modality: PSMA PET/CT | tracer: 68Ga-PSMA | view: axial
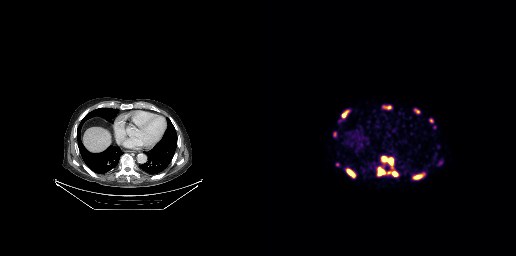
Coordinates are pixels of the whole 516×256 image, on the PET (right) panel. (showing 10 of 11 foci) PSMA-avid tumor lesion bounding boxes (x1, y1, x2, y2): x1=381 y1=156 x2=392 y2=164; x1=346 y1=169 x2=355 y2=177; x1=413 y1=174 x2=423 y2=179; x1=414 y1=108 x2=420 y2=113; x1=379 y1=170 x2=384 y2=175; x1=342 y1=111 x2=346 y2=117; x1=393 y1=172 x2=397 y2=175; x1=438 y1=161 x2=442 y2=164. Small PSMA-avid foci (2 to 4 PET voxels across) near (center x, center y): (431, 120); (337, 164).